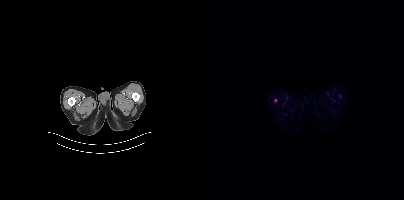
- Left: CT. Right: PSMA PET, same axial level, 18F-PSMA tracer
- acquired on Siemens Biograph mCT Flow 20
- PET matrix 200×200, 4.1 mm in-plane voxel size
Findings: Coordinates are pixels of the whole 404×200 image, on the PET (right) panel. Small PSMA-avid focus (2 to 4 PET voxels across) near (center x, center y): (275, 100).